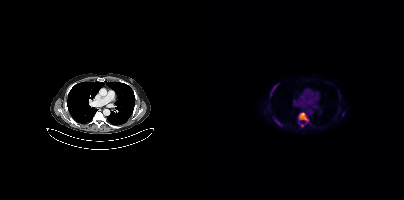
Technique: Left: CT. Right: PSMA PET, same axial level, 18F-PSMA tracer.
Findings: Coordinates are pixels of the whole 404×200 image, on the PET (right) panel. (showing 5 of 6 foci) PSMA-avid tumor lesion bounding boxes (x0,y0,x1,y1): [299,113,308,121], [274,118,282,126], [272,85,276,91], [299,123,303,126]. Small PSMA-avid focus (2 to 4 PET voxels across) near (center x, center y): (343, 114).